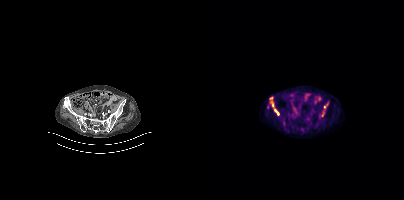
Findings: Coordinates are pixels of the whole 404×200 image, on the PET (right) panel. PSMA-avid tumor lesion bounding box (x0, y0)-(x1, y1): (270, 100)-(279, 115). Small PSMA-avid foci (2 to 4 PET voxels across) near (center x, center y): (301, 128) | (267, 107).
Technique: Left: CT. Right: PSMA PET, same axial level, 18F-PSMA tracer. acquired on Siemens Biograph mCT Flow 20.